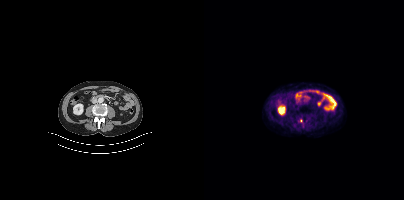
Only PSMA-avid lesion pieces thinner than 2 PET voxels on this slice (not listed). Paired axial CT (left) and PSMA PET (right), [18F]PSMA-1007 tracer. Slice 150 of 407.